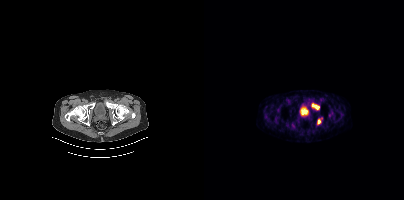
Coordinates are pixels of the whole 404×200 image, on the PET (right) panel. (showing 2 of 3 foci) PSMA-avid tumor lesion bounding boxes (x1, y1, x2, y2): x1=312 y1=103 x2=319 y2=109 | x1=317 y1=119 x2=320 y2=124.